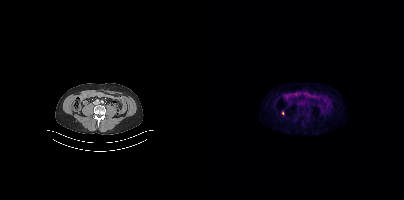
Findings: Coordinates are pixels of the whole 404×200 image, on the PET (right) panel. Small PSMA-avid focus (2 to 4 PET voxels across) near (center x, center y): (282, 113).
Technique: Left: CT. Right: PSMA PET, same axial level, 18F tracer. PET matrix 200×200, 4.1 mm in-plane voxel size.